Technique: Left: CT. Right: PSMA PET, same axial level, 68Ga tracer. PET matrix 168×168, 4.1 mm in-plane voxel size.
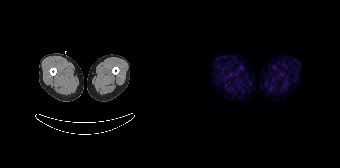
Findings: No PSMA-avid tumor lesions on this slice.